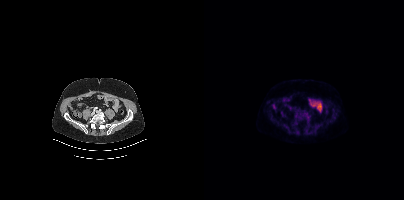
Two-panel axial: CT | PSMA PET, 18F-PSMA tracer. No PSMA-avid tumor lesions on this slice.